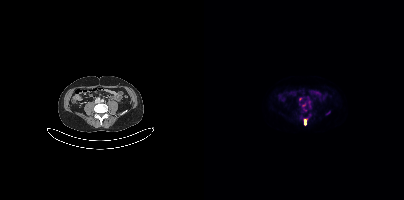
modality: PSMA PET/CT | tracer: 18F | view: axial
Coordinates are pixels of the whole 404×200 image, on the PET (right) panel. (showing 2 of 3 foci) PSMA-avid tumor lesion bounding box (x0, y0)-(x1, y1): (304, 118)-(307, 124). Small PSMA-avid focus (2 to 4 PET voxels across) near (center x, center y): (300, 99).